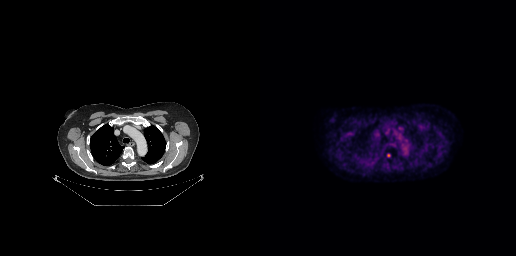
Findings: Coordinates are pixels of the whole 516×256 image, on the PET (right) panel. Small PSMA-avid focus (2 to 4 PET voxels across) near (center x, center y): (388, 155).
Technique: Two-panel axial: CT | PSMA PET, [18F]PSMA-1007 tracer. PET matrix 256×256, 2.7 mm in-plane voxel size.